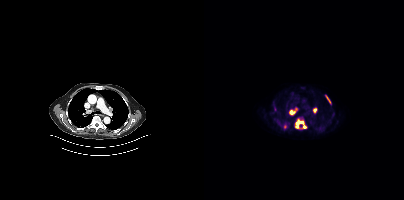
Coordinates are pixels of the whole 404×200 image, on the PET (right) panel. (showing 5 of 6 foci) PSMA-avid tumor lesion bounding boxes (x1, y1, x2, y2): x1=295 y1=119 x2=306 y2=128; x1=289 y1=108 x2=296 y2=114; x1=313 y1=108 x2=316 y2=112; x1=325 y1=95 x2=330 y2=103. Small PSMA-avid focus (2 to 4 PET voxels across) near (center x, center y): (284, 126).
modality: PSMA PET/CT | tracer: [18F]PSMA-1007 | view: axial | PET matrix: 200×200